Two-panel axial: CT | PSMA PET, 18F-PSMA tracer. Acquired on Siemens Biograph mCT Flow 20.
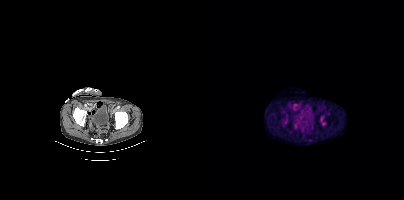
Coordinates are pixels of the whole 404×200 image, on the PET (right) panel. PSMA-avid tumor lesion bounding boxes:
| # | x0 | y0 | x1 | y1 |
|---|---|---|---|---|
| 1 | 320 | 115 | 326 | 125 |
| 2 | 284 | 119 | 287 | 124 |
Small PSMA-avid focus (2 to 4 PET voxels across) near (center x, center y): (328, 114).